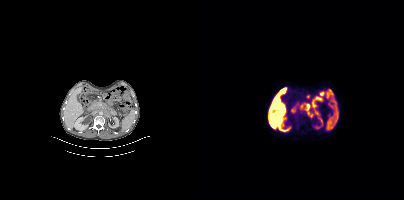
Left: CT. Right: PSMA PET, same axial level, [18F]PSMA-1007 tracer. Slice position z = -1290 mm. PET matrix 200×200, 4.1 mm in-plane voxel size. Coordinates are pixels of the whole 404×200 image, on the PET (right) panel. PSMA-avid tumor lesion bounding box (x0, y0)-(x1, y1): (304, 103)-(317, 118). Small PSMA-avid foci (2 to 4 PET voxels across) near (center x, center y): (301, 106); (313, 106).